modality: PSMA PET/CT | tracer: [18F]PSMA-1007 | view: axial | PET matrix: 200×200
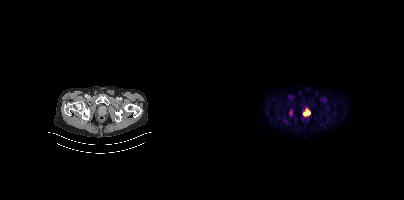
Coordinates are pixels of the whole 404×200 image, on the PET (right) panel. PSMA-avid tumor lesion bounding box (x1, y1, x2, y2): x1=304 y1=109 x2=310 y2=115. Small PSMA-avid focus (2 to 4 PET voxels across) near (center x, center y): (290, 113).